Two-panel axial: CT | PSMA PET, [68Ga]Ga-PSMA-11 tracer. Acquired on Siemens Biograph mCT Flow 20. Slice 251 of 393. PET matrix 200×200, 4.1 mm in-plane voxel size.
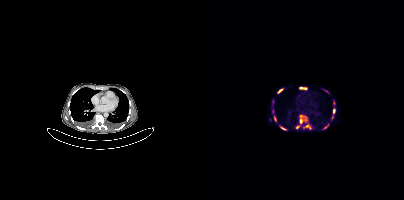
Coordinates are pixels of the whole 404×200 image, on the PET (right) panel. (showing 11 of 14 foci) PSMA-avid tumor lesion bounding boxes (x1, y1, x2, y2): x1=300 y1=115 x2=306 y2=123; x1=332 y1=109 x2=335 y2=118; x1=300 y1=87 x2=306 y2=89; x1=306 y1=125 x2=310 y2=128; x1=278 y1=89 x2=282 y2=92; x1=281 y1=127 x2=285 y2=129; x1=274 y1=116 x2=275 y2=120. Small PSMA-avid foci (2 to 4 PET voxels across) near (center x, center y): (297, 127); (272, 110); (325, 127); (305, 119).